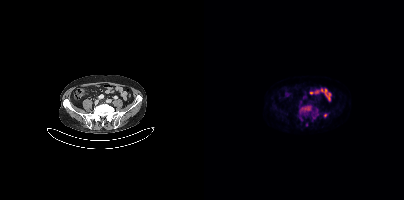
Coordinates are pixels of the whole 404×200 image, on the PET (right) panel. PSMA-avid tumor lesion bounding boxes (x0, y0)-(x1, y1): (301, 106)-(310, 111) / (324, 113)-(327, 117).
modality: PSMA PET/CT | tracer: 18F | view: axial